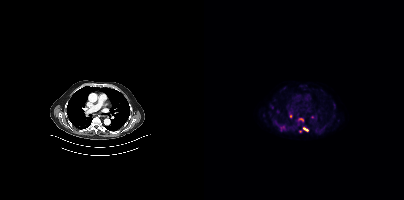
Two-panel axial: CT | PSMA PET, [18F]PSMA-1007 tracer.
Coordinates are pixels of the whole 404×200 image, on the PET (right) panel. PSMA-avid tumor lesion bounding boxes (partial; 4 more foci not listed):
| # | x0 | y0 | x1 | y1 |
|---|---|---|---|---|
| 1 | 303 | 127 | 308 | 130 |